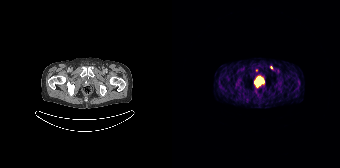
Paired axial CT (left) and PSMA PET (right), 68Ga tracer. PET matrix 168×168, 4.1 mm in-plane voxel size. Coordinates are pixels of the whole 340×168 image, on the PET (right) panel. (showing 2 of 3 foci) PSMA-avid tumor lesion bounding box (x0,y0,x1,y1): [255,81,263,85]. Small PSMA-avid focus (2 to 4 PET voxels across) near (center x, center y): (271, 67).